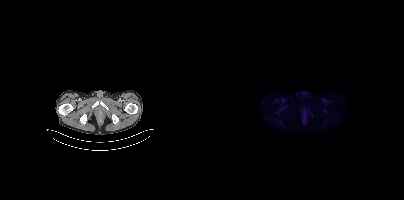
No PSMA-avid tumor lesions on this slice. Left: CT. Right: PSMA PET, same axial level, 18F tracer. PET matrix 200×200, 4.1 mm in-plane voxel size.